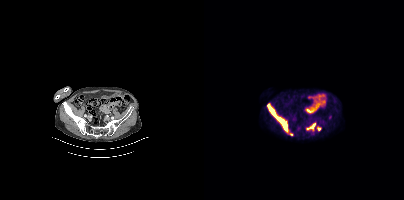
- Paired axial CT (left) and PSMA PET (right), 18F tracer
Findings: Coordinates are pixels of the whole 404×200 image, on the PET (right) panel. (showing 4 of 5 foci) PSMA-avid tumor lesion bounding boxes (x1, y1, x2, y2): x1=267 y1=103 x2=288 y2=132 | x1=306 y1=122 x2=316 y2=131 | x1=317 y1=126 x2=320 y2=130. Small PSMA-avid focus (2 to 4 PET voxels across) near (center x, center y): (291, 134).